Paired axial CT (left) and PSMA PET (right), [18F]PSMA-1007 tracer. Acquired on GE Discovery 690. Slice 16 of 299.
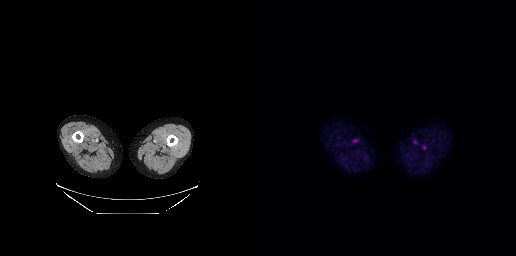
Negative for PSMA-avid disease on this slice.